Two-panel axial: CT | PSMA PET, 18F-PSMA tracer. Any black rectangle over the head is a privacy mask, not anatomy.
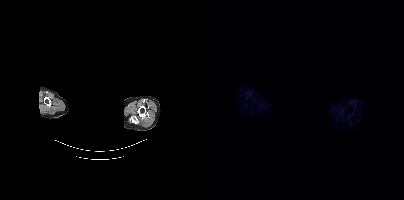
No PSMA-avid tumor lesions on this slice.